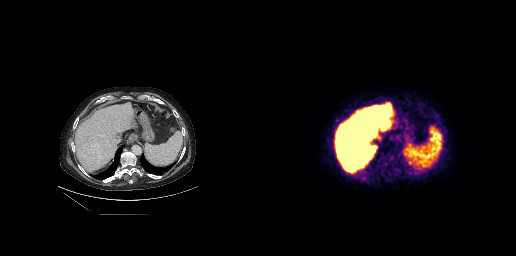
Findings: Coordinates are pixels of the whole 516×256 image, on the PET (right) panel. PSMA-avid tumor lesion bounding boxes (x1, y1, x2, y2): x1=382 y1=152 x2=394 y2=164; x1=335 y1=118 x2=340 y2=123.
Technique: Left: CT. Right: PSMA PET, same axial level, [18F]PSMA-1007 tracer.